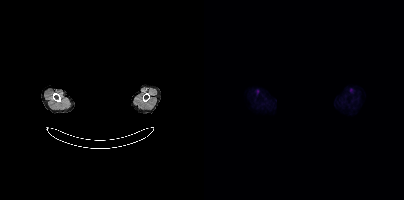
Technique: Left: CT. Right: PSMA PET, same axial level, [18F]PSMA-1007 tracer. acquired on Siemens Biograph mCT Flow 20.
Note: Facial anatomy redacted by setting a rectangular region of the head to black.
Findings: No PSMA-avid tumor lesions on this slice.